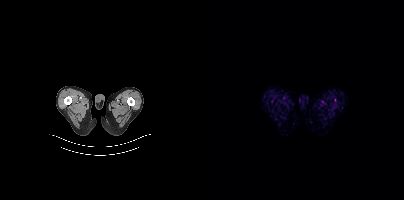
Left: CT. Right: PSMA PET, same axial level, 18F tracer. PET matrix 200×200, 4.1 mm in-plane voxel size. No PSMA-avid tumor lesions on this slice.